modality: PSMA PET/CT | tracer: [18F]PSMA-1007 | view: axial | PET matrix: 200×200
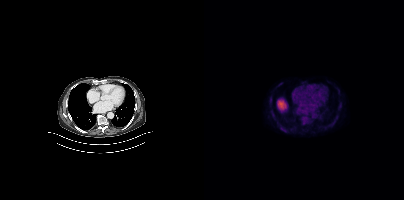
Coordinates are pixels of the whole 404×200 image, on the PET (right) panel. Small PSMA-avid focus (2 to 4 PET voxels across) near (center x, center y): (303, 123).